- Two-panel axial: CT | PSMA PET, 18F-PSMA tracer
- PET matrix 200×200, 4.1 mm in-plane voxel size
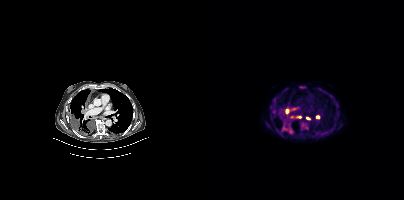
Findings: Coordinates are pixels of the whole 404×200 image, on the PET (right) panel. PSMA-avid tumor lesion bounding boxes (x0, y0)-(x1, y1): (281, 125)-(293, 134) | (302, 123)-(307, 128) | (299, 86)-(305, 88) | (286, 109)-(290, 113) | (290, 116)-(294, 118) | (292, 108)-(296, 110). Small PSMA-avid foci (2 to 4 PET voxels across) near (center x, center y): (317, 117) | (274, 112) | (300, 116) | (307, 118) | (296, 116).